Left: CT. Right: PSMA PET, same axial level, 68Ga tracer. Acquired on Siemens Biograph mCT Flow 20. Slice position z = -1476 mm.
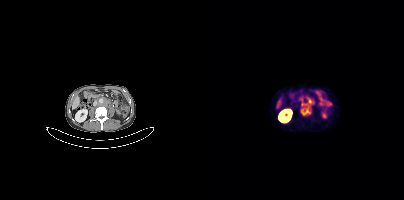
Coordinates are pixels of the whole 404×200 image, on the PET (right) panel. PSMA-avid tumor lesion bounding box (x0,y0,x1,y1): [300,97,313,116].